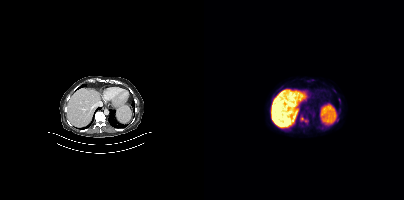
- Left: CT. Right: PSMA PET, same axial level, 18F tracer
- PET matrix 200×200, 4.1 mm in-plane voxel size
Findings: Coordinates are pixels of the whole 404×200 image, on the PET (right) panel. Small PSMA-avid foci (2 to 4 PET voxels across) near (center x, center y): (302, 118) / (335, 122) / (305, 120).